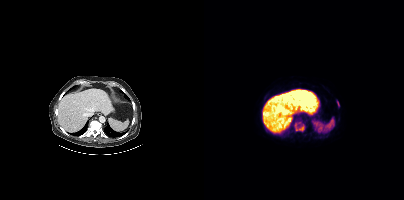
Findings: Coordinates are pixels of the whole 404×200 image, on the PET (right) panel. (showing 2 of 3 foci) PSMA-avid tumor lesion bounding box (x0,y0,x1,y1): [294,121,305,131]. Small PSMA-avid focus (2 to 4 PET voxels across) near (center x, center y): (337, 102).
Technique: Paired axial CT (left) and PSMA PET (right), 18F tracer. acquired on Siemens Biograph mCT Flow 20. PET matrix 200×200, 4.1 mm in-plane voxel size.